- Left: CT. Right: PSMA PET, same axial level, [68Ga]Ga-PSMA-11 tracer
- slice 33 of 165
- PET matrix 168×168, 4.1 mm in-plane voxel size
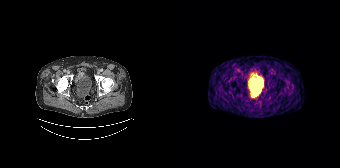
Findings: Coordinates are pixels of the whole 340×168 image, on the PET (right) panel. PSMA-avid tumor lesion bounding box (x0, y0)-(x1, y1): (252, 91)-(258, 97).